modality: PSMA PET/CT | tracer: [68Ga]Ga-PSMA-11 | view: axial | PET matrix: 168×168
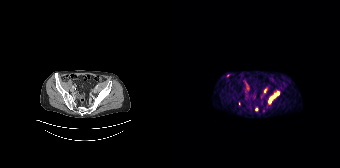
Coordinates are pixels of the whole 340×168 image, on the PET (right) panel. (showing 4 of 5 foci) PSMA-avid tumor lesion bounding boxes (x1, y1, x2, y2): x1=269 y1=97 x2=272 y2=103; x1=274 y1=92 x2=278 y2=97; x1=264 y1=88 x2=267 y2=92. Small PSMA-avid focus (2 to 4 PET voxels across) near (center x, center y): (256, 109).